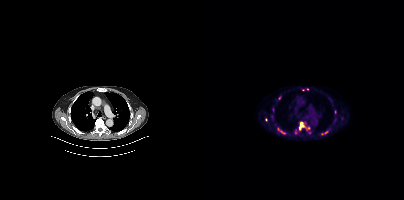
Coordinates are pixels of the whole 404×200 image, on the PET (right) panel. PSMA-avid tumor lesion bounding boxes (partial; 3 more foci not listed):
| # | x0 | y0 | x1 | y1 |
|---|---|---|---|---|
| 1 | 299 | 122 | 303 | 129 |
| 2 | 278 | 128 | 285 | 133 |
Small PSMA-avid focus (2 to 4 PET voxels across) near (center x, center y): (266, 119).
Left: CT. Right: PSMA PET, same axial level, 18F-PSMA tracer. Acquired on Siemens Biograph mCT Flow 20. Slice 298 of 413.